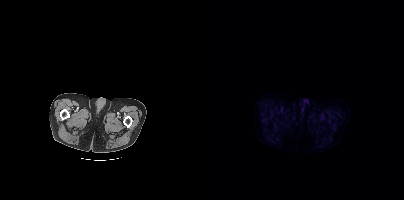
{"modality":"PSMA PET/CT","view":"axial","tracer":"[18F]PSMA-1007","image_size":[404,200],"boxes_on":"pet_panel","coord_format":"x0,y0,x1,y1","psma_avid_lesions":false}